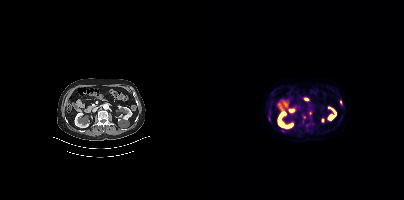
Technique: Two-panel axial: CT | PSMA PET, [18F]PSMA-1007 tracer. slice position z = -1281 mm. PET matrix 200×200, 4.1 mm in-plane voxel size.
Findings: Coordinates are pixels of the whole 404×200 image, on the PET (right) panel. (showing 3 of 4 foci) PSMA-avid tumor lesion bounding boxes (x1, y1, x2, y2): x1=268 y1=116 x2=270 y2=120 | x1=340 y1=100 x2=341 y2=104. Small PSMA-avid focus (2 to 4 PET voxels across) near (center x, center y): (310, 113).